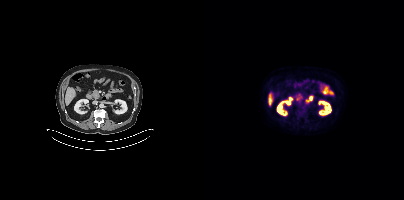
This slice has no annotated PSMA-avid lesion.